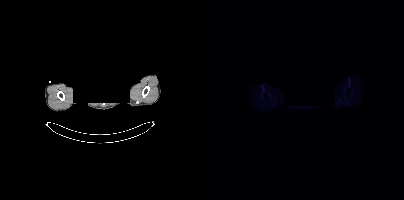
Technique: Left: CT. Right: PSMA PET, same axial level, 18F tracer. slice 395 of 448.
Note: An anonymization step blacked out a rectangle over the head in this scan.
Findings: This slice has no annotated PSMA-avid lesion.